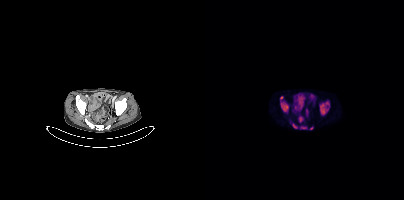
- Two-panel axial: CT | PSMA PET, 18F tracer
- slice 78 of 354
- PET matrix 200×200, 4.1 mm in-plane voxel size
Findings: Coordinates are pixels of the whole 404×200 image, on the PET (right) panel. PSMA-avid tumor lesion bounding boxes (x0, y0)-(x1, y1): (320, 102)-(329, 114) / (281, 102)-(288, 111) / (293, 124)-(297, 128) / (301, 127)-(306, 128). Small PSMA-avid foci (2 to 4 PET voxels across) near (center x, center y): (281, 97) / (311, 128).